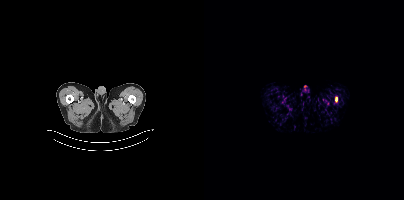
Paired axial CT (left) and PSMA PET (right), 18F tracer. Coordinates are pixels of the whole 404×200 image, on the PET (right) panel. PSMA-avid tumor lesion bounding box (x0,y0,x1,y1): [335,97,337,102].